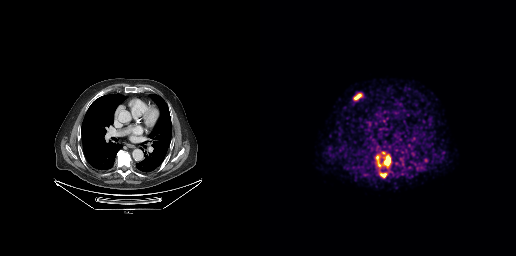
Coordinates are pixels of the whole 516×256 image, on the PET (right) panel. PSMA-avid tumor lesion bounding boxes (x1, y1, x2, y2): x1=376 y1=152 x2=391 y2=167; x1=353 y1=93 x2=362 y2=100; x1=380 y1=172 x2=387 y2=177.